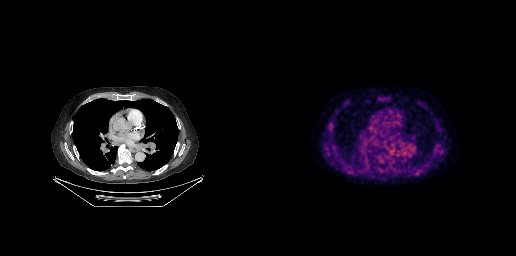
- Two-panel axial: CT | PSMA PET, [18F]PSMA-1007 tracer
- acquired on GE Discovery 690
Findings: No tumor lesions annotated on this slice.